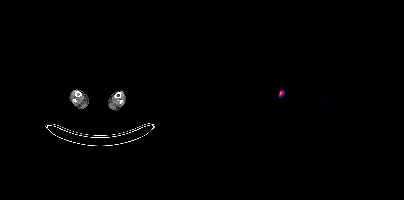
Findings: Coordinates are pixels of the whole 404×200 image, on the PET (right) panel. PSMA-avid tumor lesion bounding box (x0,y0,x1,y1): [279,91,283,95].
Technique: Two-panel axial: CT | PSMA PET, 18F-PSMA tracer. slice position z = -1757 mm. PET matrix 200×200, 4.1 mm in-plane voxel size.